- Two-panel axial: CT | PSMA PET, 68Ga-PSMA tracer
- acquired on GE Discovery 690
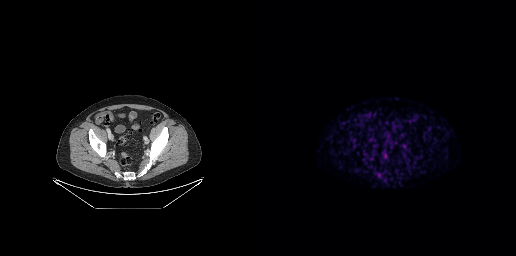
Findings: No tumor lesions annotated on this slice.